- Left: CT. Right: PSMA PET, same axial level, [18F]PSMA-1007 tracer
- acquired on GE Discovery 690
- slice 103 of 263
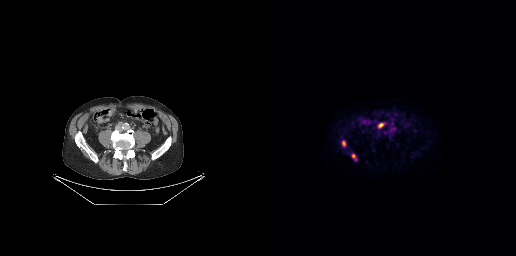
Findings: Coordinates are pixels of the whole 516×256 image, on the PET (right) panel. PSMA-avid tumor lesion bounding boxes (x1, y1, x2, y2): x1=377 y1=122 x2=385 y2=128 / x1=342 y1=140 x2=345 y2=146 / x1=352 y1=154 x2=356 y2=160. Small PSMA-avid focus (2 to 4 PET voxels across) near (center x, center y): (393, 128).